modality: PSMA PET/CT | tracer: 18F-PSMA | view: axial
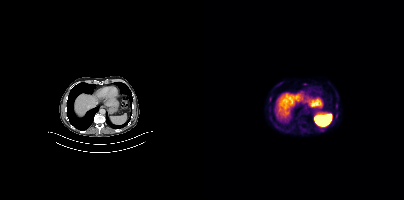
Coordinates are pixels of the whole 404×200 image, on the PET (right) panel. Small PSMA-avid focus (2 to 4 PET voxels across) near (center x, center y): (270, 98).